Left: CT. Right: PSMA PET, same axial level, 68Ga tracer.
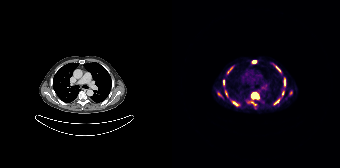
Coordinates are pixels of the whole 340×168 image, on the PET (right) panel. PSMA-avid tumor lesion bounding boxes (partial; 1 more focus not listed):
| # | x0 | y0 | x1 | y1 |
|---|---|---|---|---|
| 1 | 252 | 92 | 258 | 98 |
| 2 | 284 | 78 | 285 | 86 |
| 3 | 276 | 66 | 280 | 71 |
| 4 | 275 | 100 | 278 | 104 |
Small PSMA-avid foci (2 to 4 PET voxels across) near (center x, center y): (291, 92); (254, 62); (223, 82); (235, 103).